Two-panel axial: CT | PSMA PET, [18F]PSMA-1007 tracer. PET matrix 256×256, 2.7 mm in-plane voxel size.
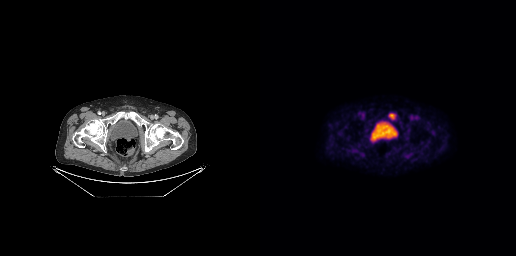
Only PSMA-avid lesion pieces thinner than 2 PET voxels on this slice (not listed).